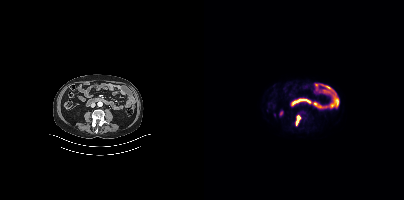
Coordinates are pixels of the whole 404×200 image, on the PET (right) panel. PSMA-avid tumor lesion bounding box (x0, y0)-(x1, y1): (296, 115)-(300, 125).